Technique: Two-panel axial: CT | PSMA PET, 68Ga-PSMA tracer. slice position z = -1404 mm. PET matrix 200×200, 4.1 mm in-plane voxel size.
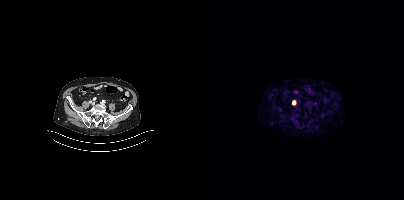
Findings: Coordinates are pixels of the whole 404×200 image, on the PET (right) panel. Small PSMA-avid focus (2 to 4 PET voxels across) near (center x, center y): (293, 102).